Technique: Paired axial CT (left) and PSMA PET (right), 18F tracer. slice 128 of 401. PET matrix 200×200, 4.1 mm in-plane voxel size.
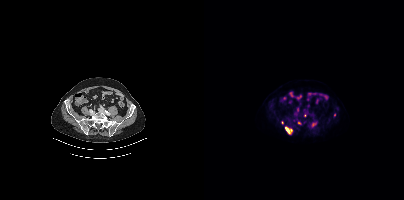
Findings: Coordinates are pixels of the whole 404×200 image, on the PET (right) panel. (showing 3 of 5 foci) PSMA-avid tumor lesion bounding boxes (x0, y0)-(x1, y1): (285, 127)-(292, 133) / (312, 123)-(316, 126). Small PSMA-avid focus (2 to 4 PET voxels across) near (center x, center y): (304, 115).